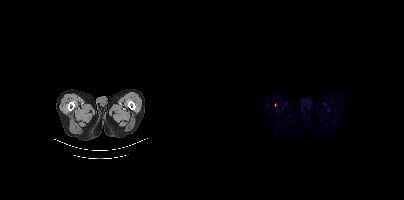
{"image_size":[404,200],"boxes_on":"pet_panel","coord_format":"x0,y0,x1,y1","lesion_bboxes":[],"small_foci_centers":[[275,105]],"modality":"PSMA PET/CT","view":"axial","tracer":"18F-PSMA"}